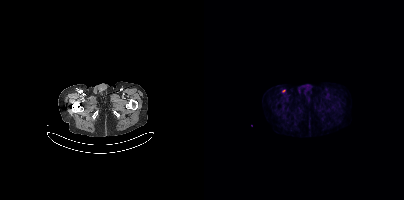
Paired axial CT (left) and PSMA PET (right), [18F]PSMA-1007 tracer. Acquired on Siemens Biograph mCT Flow 20. Coordinates are pixels of the whole 404×200 image, on the PET (right) panel. Small PSMA-avid focus (2 to 4 PET voxels across) near (center x, center y): (283, 91).